A rectangle over the head was blacked out to remove identifiable facial features. Two-panel axial: CT | PSMA PET, 18F tracer.
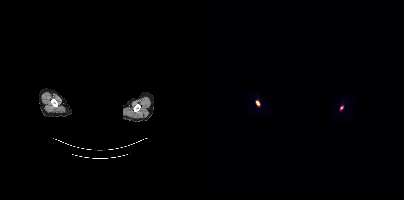
Coordinates are pixels of the whole 404×200 image, on the PET (right) panel. PSMA-avid tumor lesion bounding box (x1, y1, x2, y2): x1=256 y1=101 x2=259 y2=105. Small PSMA-avid focus (2 to 4 PET voxels across) near (center x, center y): (342, 107).